Paired axial CT (left) and PSMA PET (right), 18F tracer. Acquired on Siemens Biograph mCT Flow 20. Slice position z = -670 mm. PET matrix 200×200, 4.1 mm in-plane voxel size.
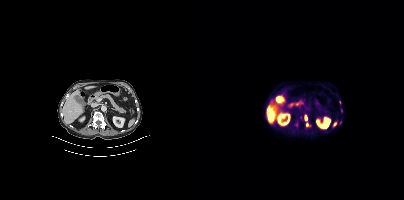
Coordinates are pixels of the whole 404×200 image, on the PET (right) panel. PSMA-avid tumor lesion bounding boxes (partial; 1 more focus not listed):
| # | x0 | y0 | x1 | y1 |
|---|---|---|---|---|
| 1 | 305 | 115 | 310 | 126 |
Small PSMA-avid foci (2 to 4 PET voxels across) near (center x, center y): (341, 110); (340, 122); (296, 125).